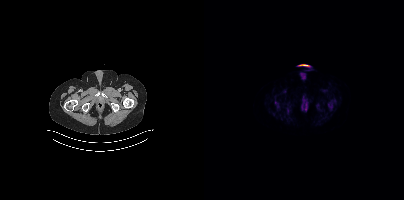
Two-panel axial: CT | PSMA PET, [18F]PSMA-1007 tracer. Acquired on Siemens Biograph mCT Flow 20. Slice 27 of 350. This slice has no annotated PSMA-avid lesion.